Technique: Left: CT. Right: PSMA PET, same axial level, 18F-PSMA tracer.
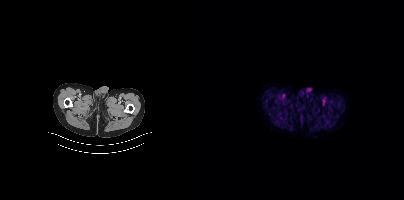
Findings: This slice has no annotated PSMA-avid lesion.